Two-panel axial: CT | PSMA PET, 18F-PSMA tracer.
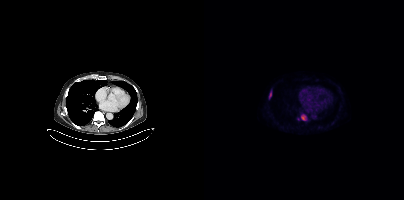
Coordinates are pixels of the whole 404×200 image, on the PET (right) panel. (showing 2 of 3 foci) PSMA-avid tumor lesion bounding boxes (x0,y0,x1,y1): [301,114,306,120], [269,90,271,98].